modality: PSMA PET/CT | tracer: [18F]PSMA-1007 | view: axial
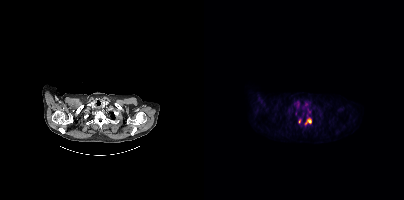
Coordinates are pixels of the whole 404×200 image, on the PET (right) panel. PSMA-avid tumor lesion bounding box (x0,y0,x1,y1): [305,118,311,124]. Small PSMA-avid focus (2 to 4 PET voxels across) near (center x, center y): (299, 121).